Two-panel axial: CT | PSMA PET, [18F]PSMA-1007 tracer.
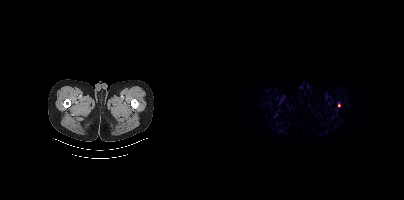
Coordinates are pixels of the whole 404×200 image, on the PET (right) panel. PSMA-avid tumor lesion bounding box (x0, y0)-(x1, y1): (338, 103)-(340, 107).